Two-panel axial: CT | PSMA PET, 68Ga-PSMA tracer. PET matrix 200×200, 4.1 mm in-plane voxel size.
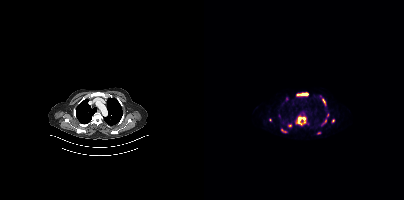
Coordinates are pixels of the whole 404×200 image, on the PET (right) panel. (showing 11 of 14 foci) PSMA-avid tumor lesion bounding boxes (x0, y0)-(x1, y1): (297, 117)-(308, 125); (297, 93)-(307, 96). Small PSMA-avid foci (2 to 4 PET voxels across) near (center x, center y): (323, 99); (289, 125); (318, 133); (327, 115); (325, 120); (325, 104); (333, 120); (279, 115); (282, 130).